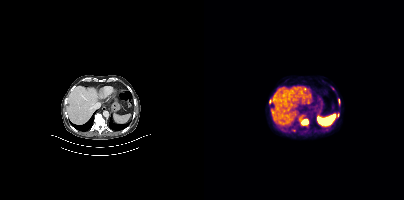
Technique: Left: CT. Right: PSMA PET, same axial level, 18F tracer. PET matrix 200×200, 4.1 mm in-plane voxel size.
Findings: Coordinates are pixels of the whole 404×200 image, on the PET (right) panel. (showing 3 of 4 foci) PSMA-avid tumor lesion bounding box (x1, y1, x2, y2): x1=299 y1=118 x2=308 y2=125. Small PSMA-avid foci (2 to 4 PET voxels across) near (center x, center y): (270, 101) | (338, 114).